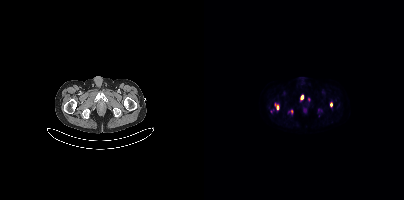
{"modality":"PSMA PET/CT","view":"axial","tracer":"[18F]PSMA-1007","image_size":[404,200],"boxes_on":"pet_panel","coord_format":"x0,y0,x1,y1","lesion_bboxes":[[301,95,303,99]],"small_foci_centers":[[277,107],[308,99],[331,104],[291,111]]}